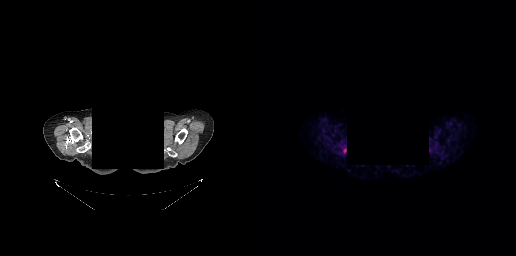
{"modality":"PSMA PET/CT","view":"axial","tracer":"68Ga-PSMA","image_size":[516,256],"boxes_on":"pet_panel","coord_format":"x0,y0,x1,y1","deidentification":"head region blacked out before release","psma_avid_lesions":false}